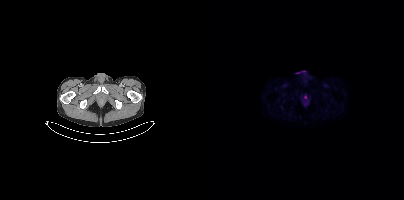
modality: PSMA PET/CT | tracer: 18F-PSMA | view: axial
This slice has no annotated PSMA-avid lesion.